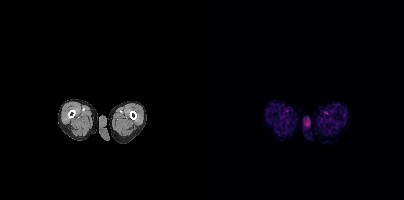
modality: PSMA PET/CT | tracer: [18F]PSMA-1007 | view: axial | PET matrix: 200×200
No PSMA-avid tumor lesions on this slice.